Paired axial CT (left) and PSMA PET (right), 18F-PSMA tracer. PET matrix 200×200, 4.1 mm in-plane voxel size.
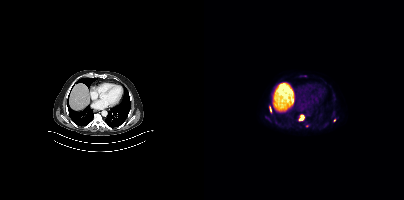
Coordinates are pixels of the whole 404×200 image, on the PET (right) panel. PSMA-avid tumor lesion bounding boxes (partial; 2 more foci not listed):
| # | x0 | y0 | x1 | y1 |
|---|---|---|---|---|
| 1 | 298 | 114 | 304 | 120 |
| 2 | 269 | 107 | 271 | 112 |
Small PSMA-avid focus (2 to 4 PET voxels across) near (center x, center y): (334, 120).